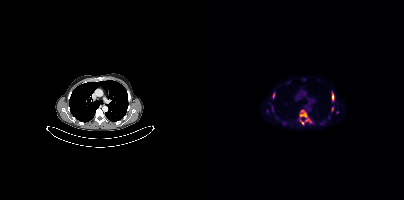
- Two-panel axial: CT | PSMA PET, [18F]PSMA-1007 tracer
- acquired on Siemens Biograph mCT Flow 20
Findings: Coordinates are pixels of the whole 404×200 image, on the PET (right) panel. (showing 7 of 8 foci) PSMA-avid tumor lesion bounding boxes (x1, y1, x2, y2): x1=299 y1=109 x2=312 y2=124; x1=331 y1=91 x2=334 y2=101; x1=272 y1=92 x2=275 y2=98; x1=331 y1=106 x2=333 y2=111; x1=272 y1=106 x2=273 y2=110. Small PSMA-avid foci (2 to 4 PET voxels across) near (center x, center y): (337, 112); (288, 82).